Technique: Left: CT. Right: PSMA PET, same axial level, 18F-PSMA tracer. slice 152 of 454.
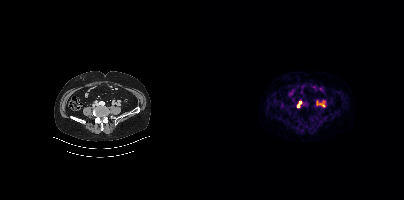
Findings: Coordinates are pixels of the whole 404×200 image, on the PET (right) panel. Small PSMA-avid foci (2 to 4 PET voxels across) near (center x, center y): (298, 106) | (300, 102).